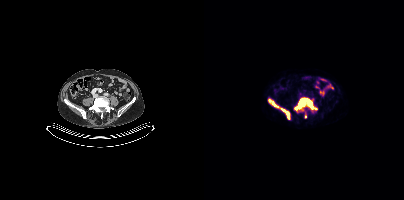
Coordinates are pixels of the whole 404×200 image, on the PET (right) panel. (showing 3 of 4 foci) PSMA-avid tumor lesion bounding boxes (x0, y0)-(x1, y1): (294, 98)-(316, 111); (269, 99)-(289, 119). Small PSMA-avid focus (2 to 4 PET voxels across) near (center x, center y): (305, 116).